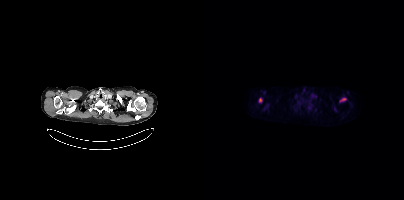
- Left: CT. Right: PSMA PET, same axial level, 18F-PSMA tracer
- acquired on Siemens Biograph mCT Flow 20
- slice 367 of 429
Findings: Coordinates are pixels of the whole 404×200 image, on the PET (right) panel. PSMA-avid tumor lesion bounding boxes (x0,y0,x1,y1): [340,98,346,101]; [259,98,262,102].